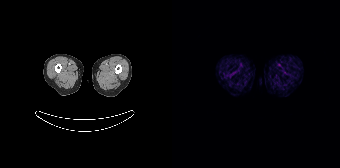
{"modality":"PSMA PET/CT","view":"axial","tracer":"68Ga-PSMA","image_size":[340,168],"boxes_on":"pet_panel","coord_format":"x0,y0,x1,y1","psma_avid_lesions":false}